Head region blanked for anonymization (face removed). Two-panel axial: CT | PSMA PET, 18F tracer.
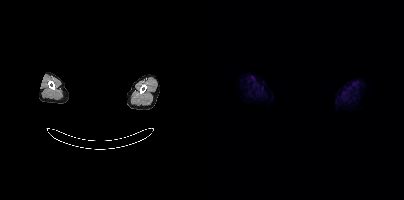
This slice has no annotated PSMA-avid lesion.